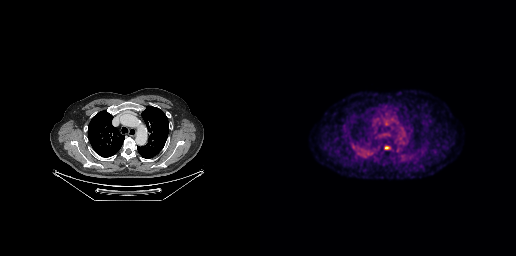
Paired axial CT (left) and PSMA PET (right), 18F-PSMA tracer. Acquired on GE Discovery 690. Slice 239 of 299. PET matrix 256×256, 2.7 mm in-plane voxel size. Coordinates are pixels of the whole 516×256 image, on the PET (right) panel. Small PSMA-avid focus (2 to 4 PET voxels across) near (center x, center y): (386, 147).